Technique: Left: CT. Right: PSMA PET, same axial level, [68Ga]Ga-PSMA-11 tracer. slice 54 of 195.
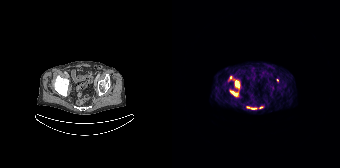
Findings: Coordinates are pixels of the whole 340×168 image, on the PET (right) panel. PSMA-avid tumor lesion bounding boxes (x0,y0,x1,y1): [235,80,239,87]; [230,91,237,95]; [247,107,257,109]. Small PSMA-avid foci (2 to 4 PET voxels across) near (center x, center y): (277, 80); (230, 77); (260, 107).